- Left: CT. Right: PSMA PET, same axial level, [18F]PSMA-1007 tracer
- acquired on Siemens Biograph mCT Flow 20
- slice position z = -652 mm
- PET matrix 200×200, 4.1 mm in-plane voxel size
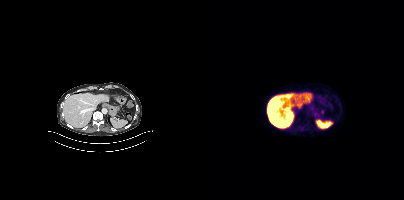
Findings: This slice has no annotated PSMA-avid lesion.